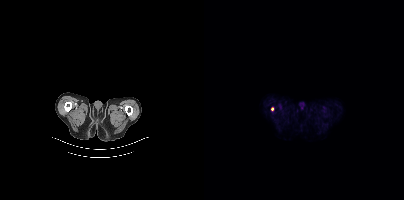
{"modality":"PSMA PET/CT","view":"axial","tracer":"18F","image_size":[404,200],"boxes_on":"pet_panel","coord_format":"x0,y0,x1,y1","lesion_bboxes":[],"small_foci_centers":[[272,108]]}